modality: PSMA PET/CT | tracer: [18F]PSMA-1007 | view: axial | PET matrix: 200×200
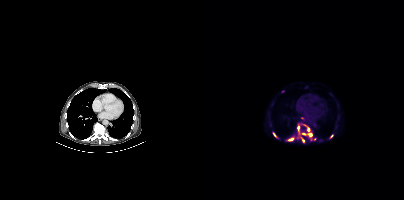
Coordinates are pixels of the whole 404×200 image, on the PET (right) panel. PSMA-avid tumor lesion bounding boxes (x0, y0)-(x1, y1): (298, 124)-(299, 133); (288, 137)-(294, 140); (303, 124)-(309, 130); (307, 133)-(311, 136); (312, 138)-(316, 140); (330, 134)-(333, 138). Small PSMA-avid foci (2 to 4 PET voxels across) near (center x, center y): (274, 134); (303, 140); (283, 91); (304, 133); (300, 135); (297, 137).